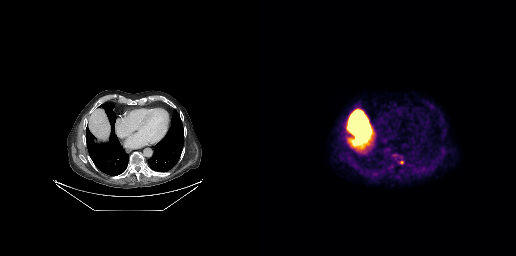
Technique: Left: CT. Right: PSMA PET, same axial level, 18F tracer. acquired on GE Discovery 690.
Findings: Only PSMA-avid lesion pieces thinner than 2 PET voxels on this slice (not listed).